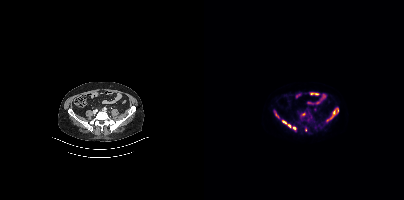
Coordinates are pixels of the whole 404×200 image, on the PET (right) panel. (showing 6 of 8 foci) PSMA-avid tumor lesion bounding boxes (x1, y1, x2, y2): x1=330 y1=108 x2=338 y2=118; x1=282 y1=120 x2=286 y2=124. Small PSMA-avid foci (2 to 4 PET voxels across) near (center x, center y): (289, 125); (294, 128); (305, 129); (303, 114).